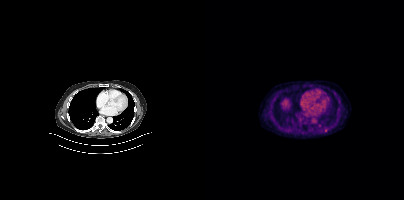
modality: PSMA PET/CT | tracer: 18F-PSMA | view: axial
Coordinates are pixels of the whole 404×200 image, on the PET (right) panel. Small PSMA-avid focus (2 to 4 PET voxels across) near (center x, center y): (325, 130).